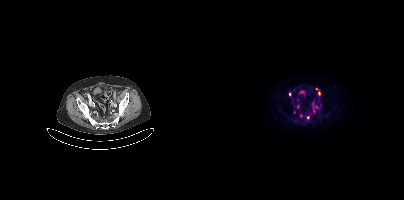
{"modality":"PSMA PET/CT","view":"axial","tracer":"18F-PSMA","image_size":[404,200],"boxes_on":"pet_panel","coord_format":"x0,y0,x1,y1","partial":true,"lesion_bboxes":[],"small_foci_centers":[[301,116],[308,117],[297,106]]}